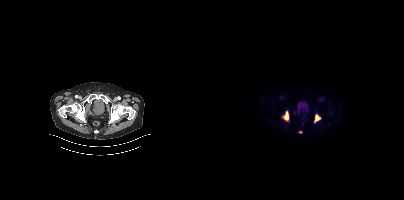
{"modality":"PSMA PET/CT","view":"axial","tracer":"18F","image_size":[404,200],"boxes_on":"pet_panel","coord_format":"x0,y0,x1,y1","lesion_bboxes":[[283,111,288,120],[314,114,320,121]],"small_foci_centers":[[300,131]]}